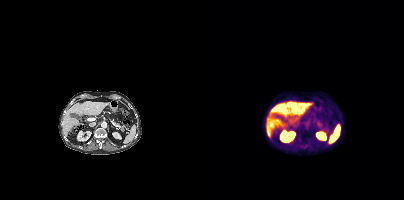
- Two-panel axial: CT | PSMA PET, 18F tracer
- acquired on Siemens Biograph mCT Flow 20
- slice position z = -134 mm
- PET matrix 200×200, 4.1 mm in-plane voxel size
Findings: No tumor lesions annotated on this slice.